- Two-panel axial: CT | PSMA PET, 68Ga-PSMA tracer
- slice position z = -1366 mm
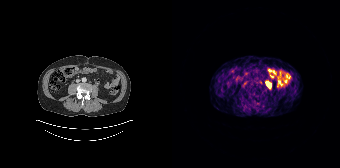
Findings: Coordinates are pixels of the whole 340×168 image, on the PET (right) panel. (showing 1 of 2 foci) Small PSMA-avid focus (2 to 4 PET voxels across) near (center x, center y): (269, 85).